Technique: Paired axial CT (left) and PSMA PET (right), 18F-PSMA tracer. slice position z = -274 mm. PET matrix 200×200, 4.1 mm in-plane voxel size.
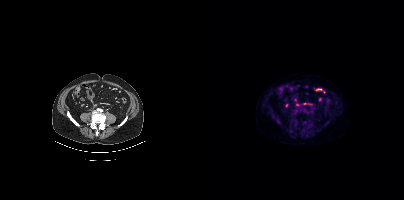
Findings: Negative for PSMA-avid disease on this slice.